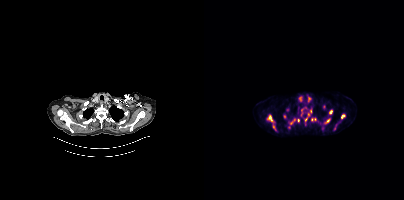
{"modality":"PSMA PET/CT","view":"axial","tracer":"[18F]PSMA-1007","image_size":[404,200],"boxes_on":"pet_panel","coord_format":"x0,y0,x1,y1","partial":true,"lesion_bboxes":[[266,114,276,130],[289,118,299,124],[341,114,345,118],[325,119,330,123],[329,110,332,114],[311,118,316,120]],"small_foci_centers":[[306,118],[284,116],[289,127],[308,114],[287,109]]}